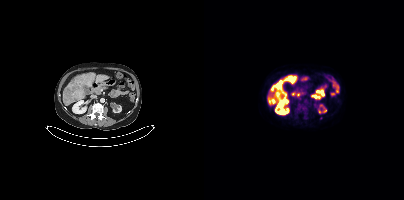
modality: PSMA PET/CT | tracer: 18F-PSMA | view: axial | PET matrix: 200×200
Coordinates are pixels of the whole 404×200 image, on the PET (right) panel. PSMA-avid tumor lesion bounding box (x0, y0)-(x1, y1): (276, 81)-(282, 87). Small PSMA-avid foci (2 to 4 PET voxels across) near (center x, center y): (292, 81) / (321, 118).